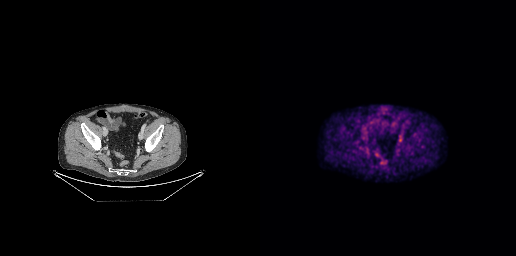
Technique: Left: CT. Right: PSMA PET, same axial level, 18F tracer. acquired on GE Discovery 690. PET matrix 256×256, 2.7 mm in-plane voxel size.
Findings: Only PSMA-avid lesion pieces thinner than 2 PET voxels on this slice (not listed).